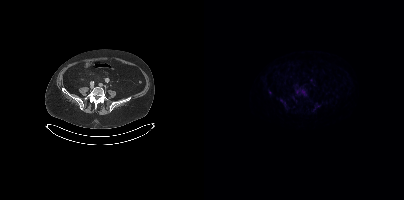
{"modality":"PSMA PET/CT","view":"axial","tracer":"[18F]PSMA-1007","image_size":[404,200],"boxes_on":"pet_panel","coord_format":"x0,y0,x1,y1","partial":true,"lesion_bboxes":[]}